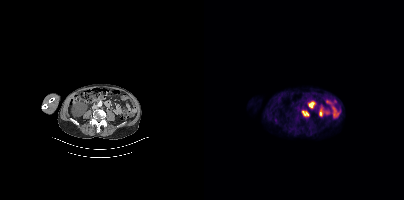
Technique: Two-panel axial: CT | PSMA PET, 18F tracer. acquired on Siemens Biograph mCT Flow 20. slice 159 of 411.
Findings: Coordinates are pixels of the whole 404×200 image, on the PET (right) panel. PSMA-avid tumor lesion bounding box (x0,y0,x1,y1): [302,110,309,116]. Small PSMA-avid focus (2 to 4 PET voxels across) near (center x, center y): (275, 119).